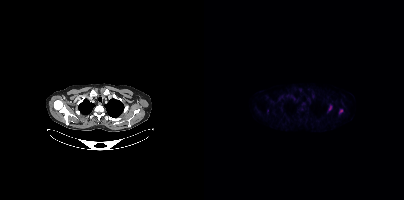
Technique: Two-panel axial: CT | PSMA PET, 18F-PSMA tracer. slice position z = 342 mm. PET matrix 200×200, 4.1 mm in-plane voxel size.
Findings: Coordinates are pixels of the whole 404×200 image, on the PET (right) panel. PSMA-avid tumor lesion bounding boxes (x0,y0,x1,y1): [329,105,332,110] [339,109,342,113] [267,109,268,113].